Technique: Two-panel axial: CT | PSMA PET, [18F]PSMA-1007 tracer. PET matrix 256×256, 2.7 mm in-plane voxel size.
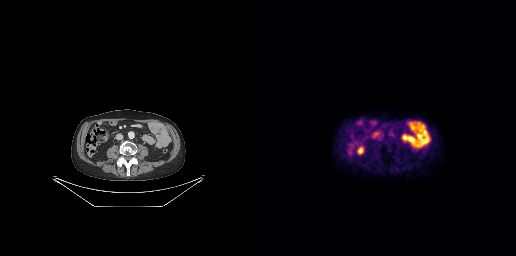
Findings: Negative for PSMA-avid disease on this slice.